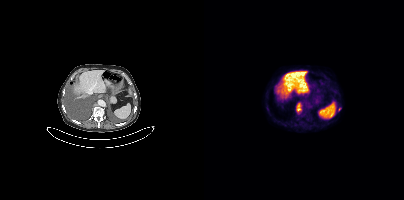
{"modality":"PSMA PET/CT","view":"axial","tracer":"18F","image_size":[404,200],"boxes_on":"pet_panel","coord_format":"x0,y0,x1,y1","lesion_bboxes":[[296,103,301,112]],"small_foci_centers":[[339,109]]}